Privacy masking over the head, with the pixels inside a rectangle set to black.
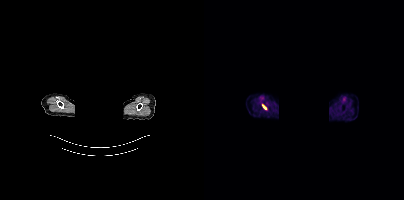
Coordinates are pixels of the whole 404×200 image, on the PET (right) panel. Small PSMA-avid focus (2 to 4 PET voxels across) near (center x, center y): (263, 106).